modality: PSMA PET/CT | tracer: 68Ga-PSMA | view: axial
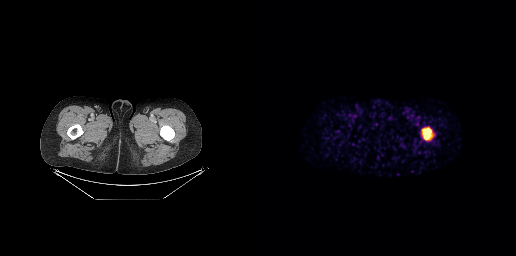
Coordinates are pixels of the whole 516×256 image, on the PET (right) panel. PSMA-avid tumor lesion bounding box (x1, y1, x2, y2): x1=422 y1=127 x2=432 y2=140.